- Left: CT. Right: PSMA PET, same axial level, [18F]PSMA-1007 tracer
- slice 176 of 401
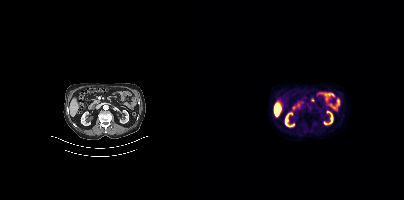
Findings: Negative for PSMA-avid disease on this slice.